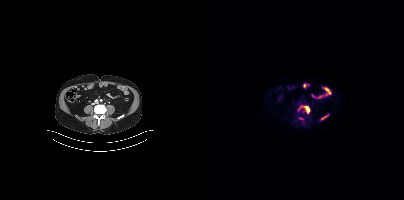
{"modality":"PSMA PET/CT","view":"axial","tracer":"[18F]PSMA-1007","image_size":[404,200],"boxes_on":"pet_panel","coord_format":"x0,y0,x1,y1","lesion_bboxes":[[298,105,310,113],[321,114,328,119],[299,118,303,119]]}